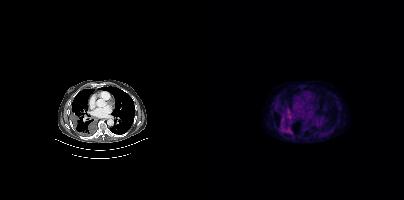
Coordinates are pixels of the whole 404×200 image, on the PET (right) panel. PSMA-avid tumor lesion bounding boxes (x1, y1, x2, y2): x1=285 y1=108 x2=292 y2=115 | x1=284 y1=128 x2=290 y2=133 | x1=279 y1=122 x2=283 y2=129.
modality: PSMA PET/CT | tracer: 18F | view: axial